modality: PSMA PET/CT | tracer: [18F]PSMA-1007 | view: axial | PET matrix: 200×200
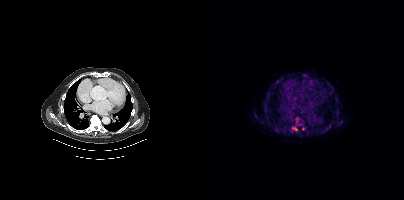
Coordinates are pixels of the whole 404×200 image, on the PET (right) panel. (showing 2 of 3 foci) PSMA-avid tumor lesion bounding box (x0,y0,x1,y1): [292,127,297,130]. Small PSMA-avid focus (2 to 4 PET voxels across) near (center x, center y): (303, 128).